modality: PSMA PET/CT | tracer: 68Ga | view: axial
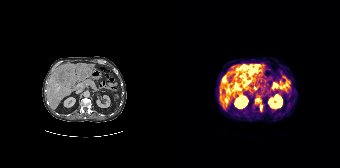
Coordinates are pixels of the whole 340×168 image, on the PET (right) panel. PSMA-avid tumor lesion bounding boxes (x1, y1, x2, y2): x1=238 y1=64 x2=257 y2=83 / x1=234 y1=81 x2=241 y2=90 / x1=221 y1=76 x2=226 y2=82 / x1=255 y1=98 x2=261 y2=103 / x1=260 y1=103 x2=262 y2=111. Small PSMA-avid foci (2 to 4 PET voxels across) near (center x, center y): (225, 99) / (237, 93).